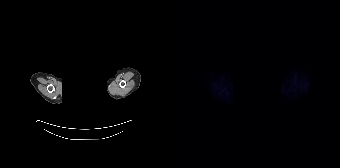
Face de-identified by blanking a block of the head. Left: CT. Right: PSMA PET, same axial level, [18F]PSMA-1007 tracer. Acquired on Siemens Biograph 64-4R TruePoint. Negative for PSMA-avid disease on this slice.